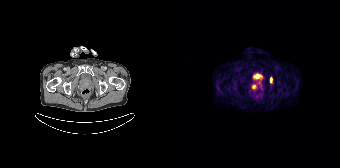
{"image_size":[340,168],"boxes_on":"pet_panel","coord_format":"x0,y0,x1,y1","lesion_bboxes":[[270,77,272,82],[252,85,256,88]],"modality":"PSMA PET/CT","view":"axial","tracer":"68Ga-PSMA"}